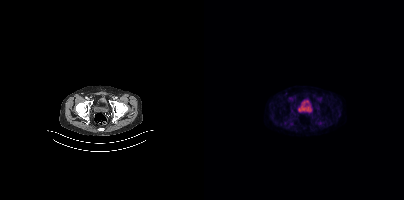
Paired axial CT (left) and PSMA PET (right), 18F tracer. PET matrix 200×200, 4.1 mm in-plane voxel size. No tumor lesions annotated on this slice.